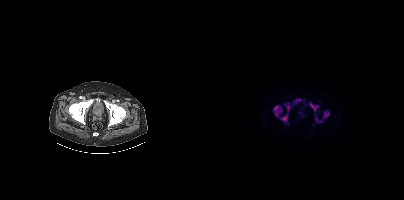
Findings: Coordinates are pixels of the whole 404×200 image, on the PET (right) panel. (showing 8 of 10 foci) PSMA-avid tumor lesion bounding boxes (x0,y0,x1,y1): [273,105,282,116] [292,98,301,104] [323,111,329,118] [311,105,319,111] [281,115,287,121] [315,116,321,122] [285,104,290,111]. Small PSMA-avid focus (2 to 4 PET voxels across) near (center x, center y): (309, 103).
Technique: Paired axial CT (left) and PSMA PET (right), 18F tracer. PET matrix 200×200, 4.1 mm in-plane voxel size.